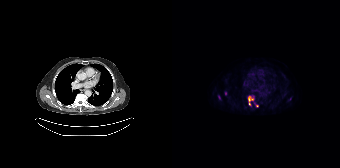
Coordinates are pixels of the whole 340×168 image, on the PET (right) panel. (showing 4 of 5 foci) PSMA-avid tumor lesion bounding box (x1, y1, x2, y2): x1=248 y1=96 x2=253 y2=105. Small PSMA-avid foci (2 to 4 PET voxels across) near (center x, center y): (225, 93) / (257, 106) / (219, 97). Two-panel axial: CT | PSMA PET, 18F-PSMA tracer. Acquired on Siemens Biograph 64-4R TruePoint. PET matrix 168×168, 4.1 mm in-plane voxel size.